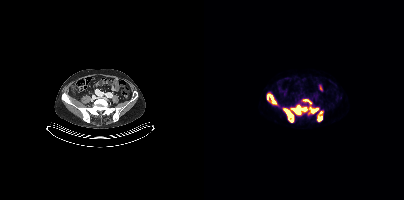
Left: CT. Right: PSMA PET, same axial level, 18F-PSMA tracer. Slice position z = -849 mm. PET matrix 200×200, 4.1 mm in-plane voxel size. Coordinates are pixels of the whole 404×200 image, on the PET (right) panel. PSMA-avid tumor lesion bounding boxes (x0, y0)-(x1, y1): (291, 105)-(306, 114); (284, 109)-(293, 122); (267, 94)-(276, 103); (308, 107)-(318, 114); (318, 111)-(322, 121); (303, 100)-(310, 102).